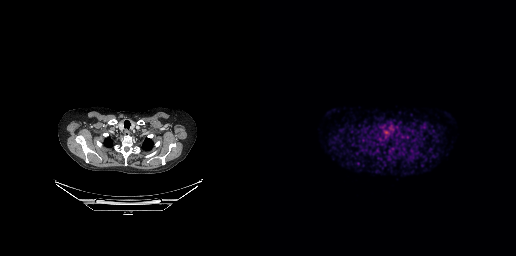
Coordinates are pixels of the whole 516×256 image, on the PET (right) panel. Small PSMA-avid focus (2 to 4 PET voxels across) near (center x, center y): (392, 148).
modality: PSMA PET/CT | tracer: 68Ga | view: axial | PET matrix: 256×256